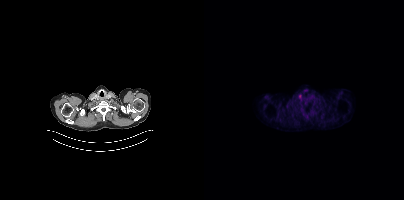
Left: CT. Right: PSMA PET, same axial level, 18F tracer. PET matrix 200×200, 4.1 mm in-plane voxel size. Negative for PSMA-avid disease on this slice.